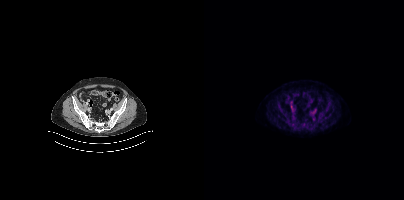
{"modality":"PSMA PET/CT","view":"axial","tracer":"18F","image_size":[404,200],"boxes_on":"pet_panel","coord_format":"x0,y0,x1,y1","lesion_bboxes":[[290,104,293,108]],"small_foci_centers":[[293,111]]}